modality: PSMA PET/CT | tracer: 18F-PSMA | view: axial
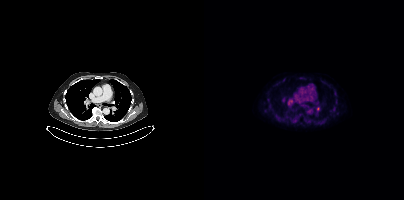
Coordinates are pixels of the whole 404×200 image, on the PET (right) panel. PSMA-avid tumor lesion bounding box (x0,y0,x1,y1): [288,100,292,103]. Small PSMA-avid focus (2 to 4 PET voxels across) near (center x, center y): (318, 108).